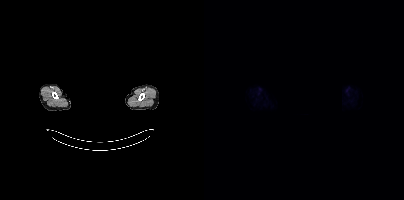
Left: CT. Right: PSMA PET, same axial level, 18F tracer. Acquired on Siemens Biograph mCT Flow 20. Slice position z = -843 mm. Face de-identified by blanking a block of the head. No PSMA-avid tumor lesions on this slice.